modality: PSMA PET/CT | tracer: 18F-PSMA | view: axial | PET matrix: 256×256
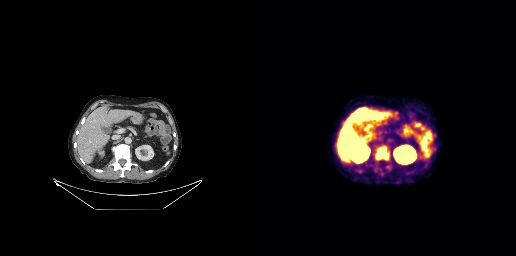
Coordinates are pixels of the whole 516×256 image, on the PET (right) panel. PSMA-avid tumor lesion bounding box (x0, y0)-(x1, y1): (376, 146)-(388, 159).